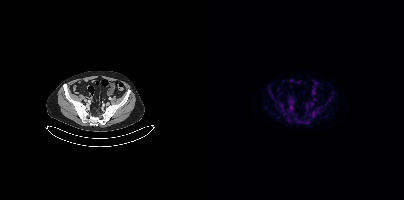
Technique: Two-panel axial: CT | PSMA PET, 18F-PSMA tracer. acquired on Siemens Biograph mCT Flow 20.
Findings: Coordinates are pixels of the whole 404×200 image, on the PET (right) panel. Small PSMA-avid focus (2 to 4 PET voxels across) near (center x, center y): (313, 114).